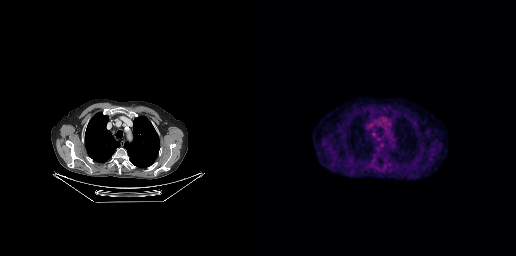
- Paired axial CT (left) and PSMA PET (right), [18F]PSMA-1007 tracer
- acquired on GE Discovery 690
- slice position z = -353 mm
Findings: Coordinates are pixels of the whole 516×256 image, on the PET (right) panel. Small PSMA-avid focus (2 to 4 PET voxels across) near (center x, center y): (373, 133).